Technique: Left: CT. Right: PSMA PET, same axial level, 68Ga tracer. acquired on Siemens Biograph 64-4R TruePoint. slice position z = -1172 mm.
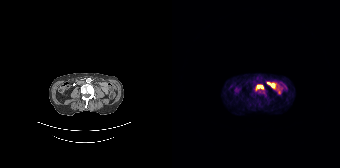
Findings: Coordinates are pixels of the whole 340×168 image, on the PET (right) panel. PSMA-avid tumor lesion bounding box (x1, y1, x2, y2): x1=255 y1=85 x2=264 y2=90.